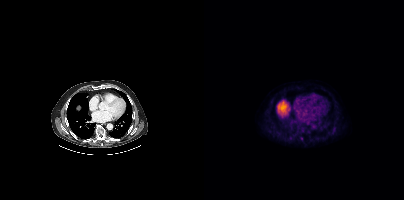
{"image_size":[404,200],"boxes_on":"pet_panel","coord_format":"x0,y0,x1,y1","psma_avid_lesions":false,"modality":"PSMA PET/CT","view":"axial","tracer":"18F"}